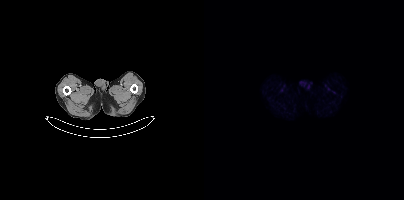
Technique: Two-panel axial: CT | PSMA PET, 18F tracer. PET matrix 200×200, 4.1 mm in-plane voxel size.
Findings: This slice has no annotated PSMA-avid lesion.